Two-panel axial: CT | PSMA PET, 18F tracer. Acquired on Siemens Biograph mCT Flow 20. Slice 243 of 425.
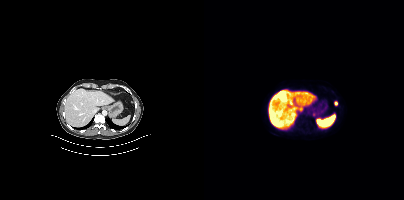
Coordinates are pixels of the whole 404×200 image, on the PET (right) panel. PSMA-avid tumor lesion bounding box (x1, y1, x2, y2): x1=334 y1=101 x2=337 y2=105. Small PSMA-avid focus (2 to 4 PET voxels across) near (center x, center y): (313, 114).